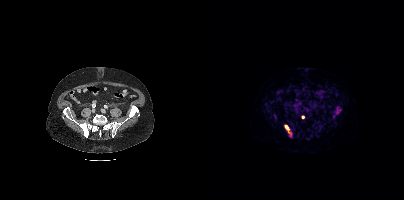
Coordinates are pixels of the whole 404×200 image, on the PET (right) panel. (showing 3 of 4 foci) PSMA-avid tumor lesion bounding boxes (x0, y0)-(x1, y1): (284, 125)-(291, 135) / (336, 107)-(340, 113). Small PSMA-avid focus (2 to 4 PET voxels across) near (center x, center y): (302, 116).